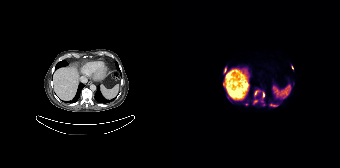
Coordinates are pixels of the whole 340×168 image, on the PET (right) panel. PSMA-avid tumor lesion bounding boxes (x1, y1, x2, y2): x1=253 y1=91 x2=265 y2=106 | x1=224 y1=67 x2=226 y2=72 | x1=269 y1=103 x2=275 y2=106. Small PSMA-avid foci (2 to 4 PET voxels across) near (center x, center y): (292, 67) | (223, 84) | (247, 104) | (277, 105).